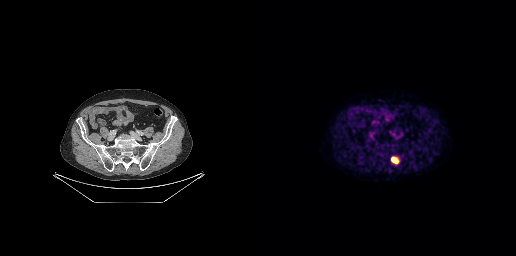
- Two-panel axial: CT | PSMA PET, [18F]PSMA-1007 tracer
- slice position z = -646 mm
Findings: Coordinates are pixels of the whole 516×256 image, on the PET (right) panel. PSMA-avid tumor lesion bounding box (x0, y0)-(x1, y1): (392, 157)-(397, 162).